Technique: Two-panel axial: CT | PSMA PET, 18F tracer. acquired on Siemens Biograph mCT Flow 20. PET matrix 200×200, 4.1 mm in-plane voxel size.
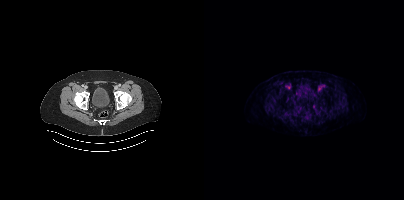
Findings: Negative for PSMA-avid disease on this slice.